- Paired axial CT (left) and PSMA PET (right), [18F]PSMA-1007 tracer
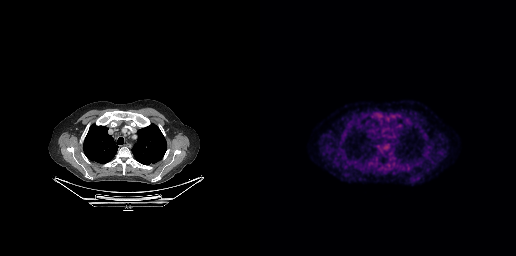
Findings: No PSMA-avid tumor lesions on this slice.